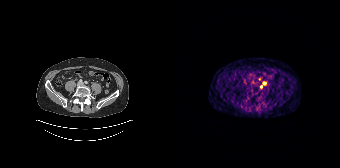
Coordinates are pixels of the whole 340×168 image, on the PET (right) panel. Small PSMA-avid focus (2 to 4 PET voxels across) near (center x, center y): (263, 83). Paired axial CT (left) and PSMA PET (right), 68Ga-PSMA tracer. Acquired on Siemens Biograph 64-4R TruePoint. Slice position z = -1412 mm.